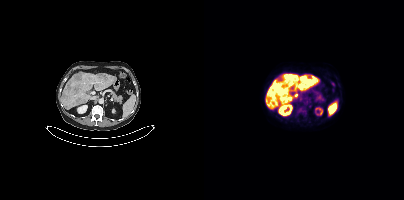
Coordinates are pixels of the whole 404×200 image, on the PET (right) panel. PSMA-avid tumor lesion bounding boxes (x0,y0,x1,y1): [296,75,306,81], [274,83,280,90]. Small PSMA-avid foci (2 to 4 PET voxels across) near (center x, center y): (299, 109), (302, 86), (296, 94).
modality: PSMA PET/CT | tracer: 18F-PSMA | view: axial